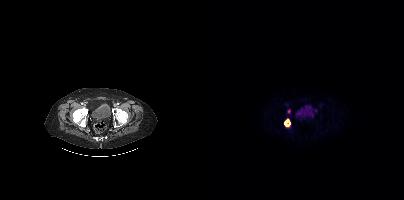
Two-panel axial: CT | PSMA PET, [18F]PSMA-1007 tracer.
Coordinates are pixels of the whole 404×200 image, on the PET (right) panel. PSMA-avid tumor lesion bounding boxes:
| # | x0 | y0 | x1 | y1 |
|---|---|---|---|---|
| 1 | 284 | 119 | 290 | 126 |